Left: CT. Right: PSMA PET, same axial level, 18F-PSMA tracer. PET matrix 200×200, 4.1 mm in-plane voxel size.
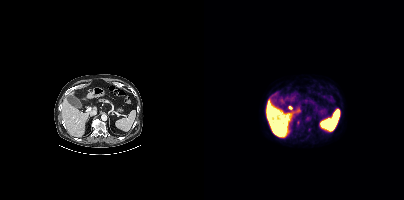
Coordinates are pixels of the whole 404×200 image, on the PET (right) panel. Small PSMA-avid foci (2 to 4 PET voxels across) near (center x, center y): (297, 122); (309, 129).